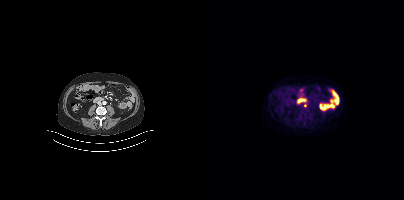
Technique: Paired axial CT (left) and PSMA PET (right), 18F-PSMA tracer. PET matrix 200×200, 4.1 mm in-plane voxel size.
Findings: Coordinates are pixels of the whole 404×200 image, on the PET (right) panel. Small PSMA-avid focus (2 to 4 PET voxels across) near (center x, center y): (305, 105).